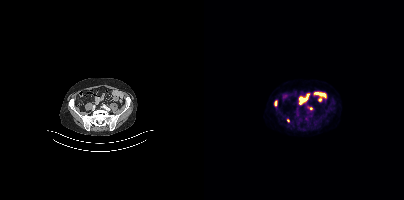
{"modality":"PSMA PET/CT","view":"axial","tracer":"[18F]PSMA-1007","image_size":[404,200],"boxes_on":"pet_panel","coord_format":"x0,y0,x1,y1","lesion_bboxes":[[274,100,277,106]],"small_foci_centers":[[288,120],[311,108],[306,118]]}